- Paired axial CT (left) and PSMA PET (right), 68Ga-PSMA tracer
- slice 134 of 263
- PET matrix 256×256, 2.7 mm in-plane voxel size
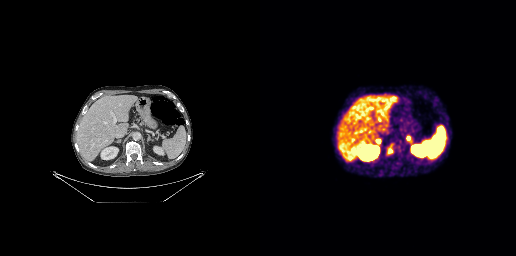
Findings: Coordinates are pixels of the whole 516×256 image, on the PET (right) panel. PSMA-avid tumor lesion bounding box (x0, y0)-(x1, y1): (376, 139)-(380, 143). Small PSMA-avid foci (2 to 4 PET voxels across) near (center x, center y): (390, 150); (408, 137).